Technique: Left: CT. Right: PSMA PET, same axial level, 18F tracer. slice position z = -726 mm.
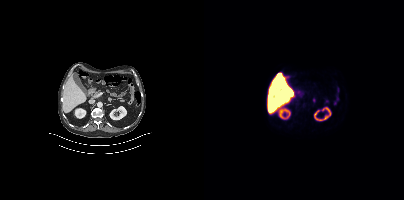
Findings: Negative for PSMA-avid disease on this slice.